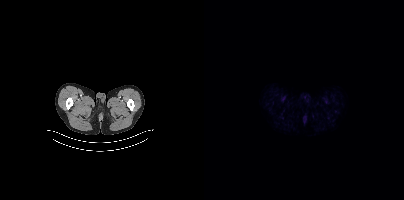
This slice has no annotated PSMA-avid lesion. Left: CT. Right: PSMA PET, same axial level, 18F tracer. Slice position z = -926 mm. PET matrix 200×200, 4.1 mm in-plane voxel size.